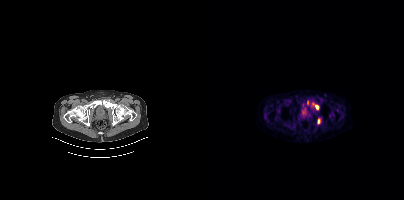
Left: CT. Right: PSMA PET, same axial level, 68Ga tracer. Slice 56 of 409. PET matrix 200×200, 4.1 mm in-plane voxel size. Coordinates are pixels of the whole 404×200 image, on the PET (right) panel. (showing 3 of 4 foci) PSMA-avid tumor lesion bounding boxes (x0, y0)-(x1, y1): (307, 100)-(310, 105) / (317, 118)-(320, 123) / (315, 105)-(318, 109).